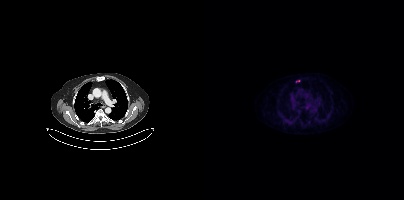
Paired axial CT (left) and PSMA PET (right), 18F tracer. Coordinates are pixels of the whole 404×200 image, on the PET (right) panel. Small PSMA-avid focus (2 to 4 PET voxels across) near (center x, center y): (297, 80).